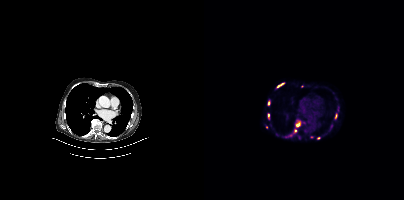
Left: CT. Right: PSMA PET, same axial level, 68Ga tracer. Acquired on Siemens Biograph mCT Flow 20. Slice position z = -1144 mm.
Coordinates are pixels of the whole 404×200 image, on the PET (right) panel. PSMA-avid tumor lesion bounding boxes (partial; 4 more foci not listed):
| # | x0 | y0 | x1 | y1 |
|---|---|---|---|---|
| 1 | 296 | 121 | 300 | 127 |
| 2 | 277 | 83 | 283 | 87 |
Small PSMA-avid foci (2 to 4 PET voxels across) near (center x, center y): (295, 131); (268, 103); (268, 115); (318, 138); (266, 127).